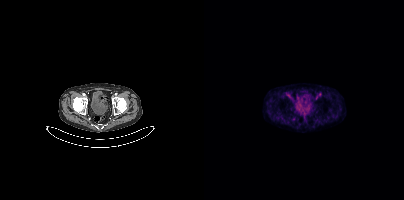
Findings: No PSMA-avid tumor lesions on this slice.
- Two-panel axial: CT | PSMA PET, [18F]PSMA-1007 tracer
- acquired on Siemens Biograph mCT Flow 20